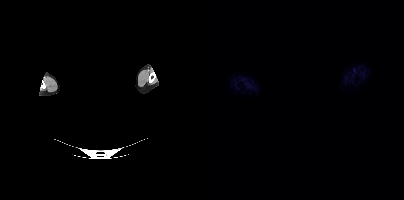
No tumor lesions annotated on this slice.
Privacy masking over the head, with the pixels inside a rectangle set to black.